Left: CT. Right: PSMA PET, same axial level, [68Ga]Ga-PSMA-11 tracer. Slice position z = -1016 mm.
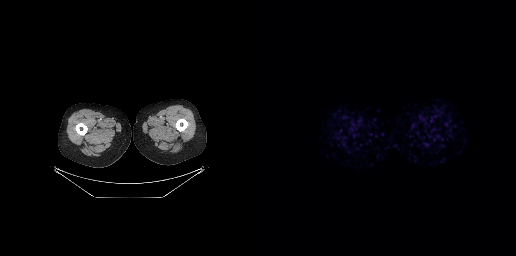
This slice has no annotated PSMA-avid lesion.